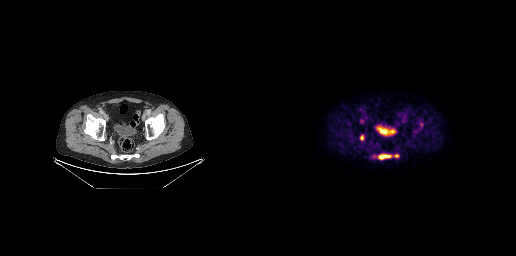
Coordinates are pixels of the whole 516×256 image, on the PET (right) panel. PSMA-avid tumor lesion bounding boxes (x0, y0)-(x1, y1): (378, 154)-(391, 159); (394, 154)-(398, 157); (360, 135)-(363, 139). Small PSMA-avid foci (2 to 4 PET voxels across) near (center x, center y): (421, 124); (374, 156). Paired axial CT (left) and PSMA PET (right), 18F tracer. PET matrix 256×256, 2.7 mm in-plane voxel size.